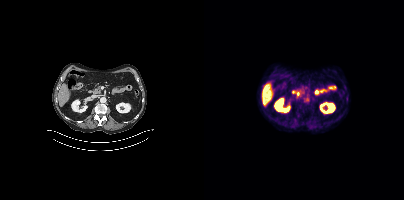
Negative for PSMA-avid disease on this slice.